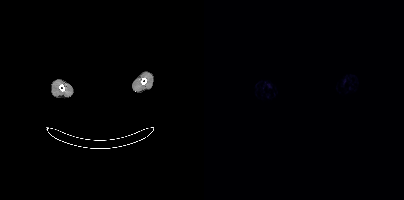
No PSMA-avid tumor lesions on this slice.
redaction: head region blacked out before release | modality: PSMA PET/CT | tracer: 68Ga-PSMA | view: axial